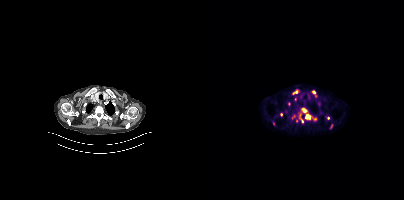
Coordinates are pixels of the whole 404×200 image, on the PET (right) panel. PSMA-avid tumor lesion bounding boxes (x0,y0,x1,y1): [296,107,316,123]; [292,89,298,94]; [312,90,316,97]; [272,120,275,126]; [280,112,282,117]. Small PSMA-avid foci (2 to 4 PET voxels across) near (center x, center y): (328, 118); (331, 126); (288, 104).